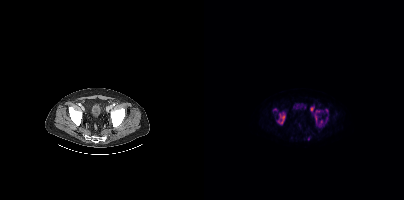
Paired axial CT (left) and PSMA PET (right), 18F-PSMA tracer. Slice position z = -964 mm. PET matrix 200×200, 4.1 mm in-plane voxel size.
Coordinates are pixels of the whole 404×200 image, on the PET (right) panel. PSMA-avid tumor lesion bounding boxes (partial; 4 more foci not listed):
| # | x0 | y0 | x1 | y1 |
|---|---|---|---|---|
| 1 | 278 | 114 | 284 | 123 |
| 2 | 315 | 110 | 319 | 122 |
| 3 | 319 | 120 | 322 | 125 |
Small PSMA-avid focus (2 to 4 PET voxels across) near (center x, center y): (326, 110).